Technique: Two-panel axial: CT | PSMA PET, 18F tracer. slice position z = -106 mm.
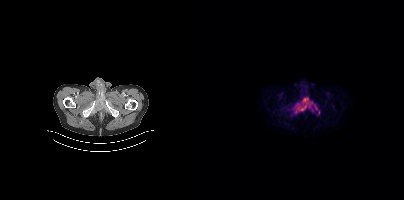
Findings: Coordinates are pixels of the whole 404×200 image, on the PET (right) panel. (showing 1 of 2 foci) PSMA-avid tumor lesion bounding box (x1, y1, x2, y2): x1=293 y1=97 x2=317 y2=113.